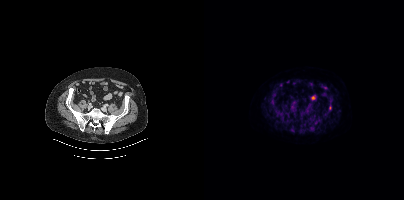
modality: PSMA PET/CT | tracer: [18F]PSMA-1007 | view: axial
Only PSMA-avid lesion pieces thinner than 2 PET voxels on this slice (not listed).